Left: CT. Right: PSMA PET, same axial level, 68Ga-PSMA tracer. Acquired on GE Discovery 690. Slice 36 of 299.
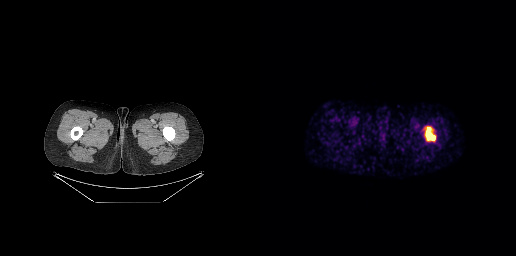
Coordinates are pixels of the whole 516×256 image, on the PET (right) panel. PSMA-avid tumor lesion bounding boxes:
| # | x0 | y0 | x1 | y1 |
|---|---|---|---|---|
| 1 | 425 | 127 | 435 | 140 |